Paired axial CT (left) and PSMA PET (right), 18F-PSMA tracer.
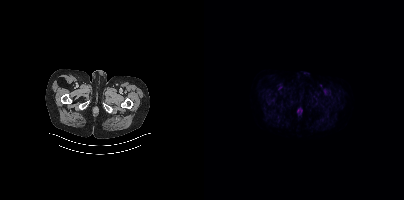
No PSMA-avid tumor lesions on this slice.